modality: PSMA PET/CT | tracer: [18F]PSMA-1007 | view: axial
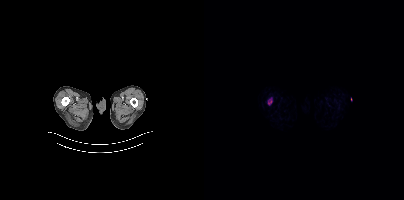
Coordinates are pixels of the whole 404×200 image, on the PET (right) panel. PSMA-avid tumor lesion bounding box (x1, y1, x2, y2): x1=268 y1=98 x2=272 y2=104.